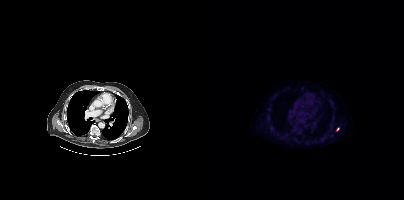
Coordinates are pixels of the whole 404×200 image, on the PET (right) panel. Small PSMA-avid focus (2 to 4 PET voxels across) near (center x, center y): (337, 129).